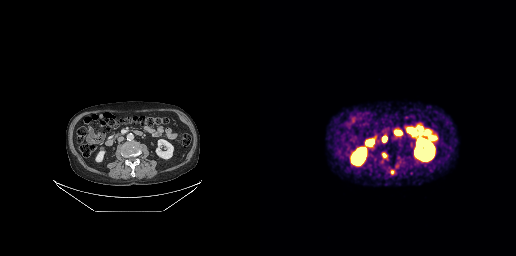
Paired axial CT (left) and PSMA PET (right), [68Ga]Ga-PSMA-11 tracer. Acquired on GE Discovery 690. Slice position z = -480 mm. PET matrix 256×256, 2.7 mm in-plane voxel size. Coordinates are pixels of the whole 516×256 image, on the PET (right) panel. (showing 4 of 5 foci) PSMA-avid tumor lesion bounding box (x1, y1, x2, y2): x1=391 y1=170 x2=394 y2=174. Small PSMA-avid foci (2 to 4 PET voxels across) near (center x, center y): (384, 138); (396, 165); (384, 155).